Technique: Paired axial CT (left) and PSMA PET (right), 18F-PSMA tracer. slice 90 of 263. PET matrix 256×256, 2.7 mm in-plane voxel size.
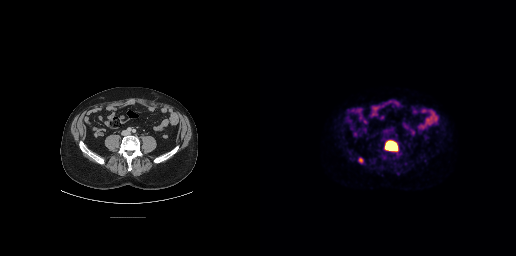
Findings: Coordinates are pixels of the whole 516×256 image, on the PET (right) panel. PSMA-avid tumor lesion bounding boxes (x0, y0)-(x1, y1): (384, 140)-(398, 152); (359, 158)-(362, 162).